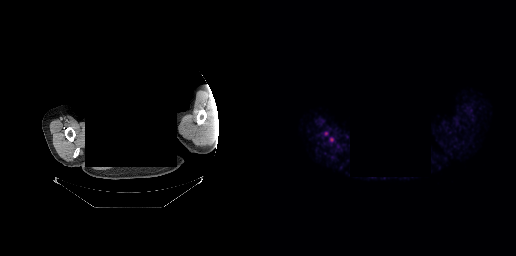
{"modality":"PSMA PET/CT","view":"axial","tracer":"68Ga","image_size":[516,256],"boxes_on":"pet_panel","coord_format":"x0,y0,x1,y1","partial":true,"lesion_bboxes":[],"deidentification":"facial region redacted"}